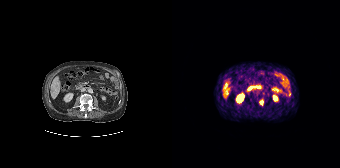
Technique: Left: CT. Right: PSMA PET, same axial level, 68Ga-PSMA tracer. PET matrix 168×168, 4.1 mm in-plane voxel size.
Findings: Coordinates are pixels of the whole 340×168 image, on the PET (right) panel. (showing 1 of 2 foci) PSMA-avid tumor lesion bounding box (x0, y0)-(x1, y1): (259, 99)-(263, 105).